Two-panel axial: CT | PSMA PET, 18F tracer. Slice position z = -839 mm. PET matrix 200×200, 4.1 mm in-plane voxel size. De-identified by setting a box covering the face to black before release.
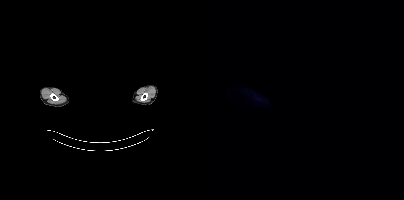
Negative for PSMA-avid disease on this slice.